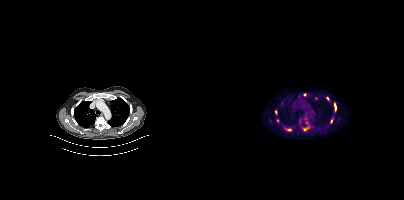
Left: CT. Right: PSMA PET, same axial level, 18F tracer. Slice position z = -482 mm. PET matrix 200×200, 4.1 mm in-plane voxel size.
Coordinates are pixels of the whole 404×200 image, on the PET (right) panel. PSMA-avid tumor lesion bounding boxes (partial; 2 more foci not listed):
| # | x0 | y0 | x1 | y1 |
|---|---|---|---|---|
| 1 | 334 | 102 | 336 | 111 |
| 2 | 303 | 126 | 309 | 130 |
| 3 | 287 | 129 | 291 | 130 |
| 4 | 275 | 110 | 276 | 114 |
Small PSMA-avid foci (2 to 4 PET voxels across) near (center x, center y): (331, 120); (327, 98); (304, 94); (277, 120); (306, 122).